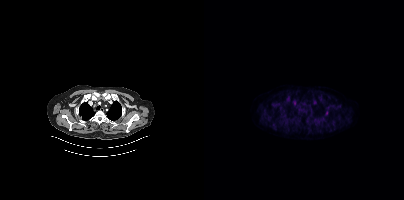
Two-panel axial: CT | PSMA PET, 18F-PSMA tracer. PET matrix 200×200, 4.1 mm in-plane voxel size. Coordinates are pixels of the whole 404×200 image, on the PET (right) panel. Small PSMA-avid focus (2 to 4 PET voxels across) near (center x, center y): (326, 113).